- Left: CT. Right: PSMA PET, same axial level, 68Ga tracer
- PET matrix 200×200, 4.1 mm in-plane voxel size
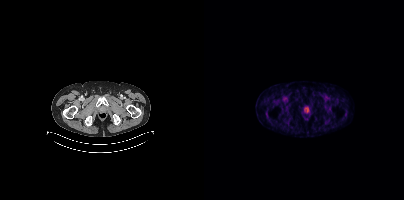
Findings: Coordinates are pixels of the whole 404×200 image, on the PET (right) panel. Small PSMA-avid focus (2 to 4 PET voxels across) near (center x, center y): (307, 110).